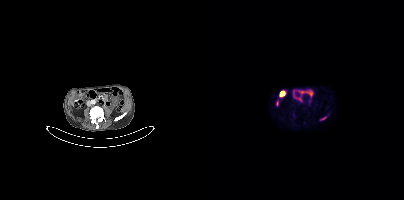
Coordinates are pixels of the whole 404×200 image, on the PET (right) panel. PSMA-avid tumor lesion bounding box (x0,y0,x1,y1): [321,116,326,120].